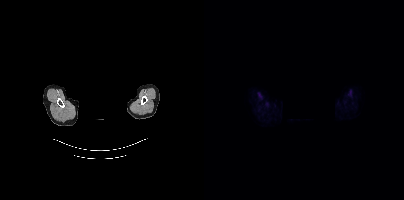
- privacy masking over the head, with the pixels inside a rectangle set to black
- Paired axial CT (left) and PSMA PET (right), 18F-PSMA tracer
- slice position z = -908 mm
Findings: Negative for PSMA-avid disease on this slice.